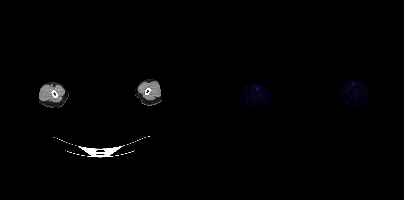
- Two-panel axial: CT | PSMA PET, 18F tracer
- slice position z = -228 mm
- PET matrix 200×200, 4.1 mm in-plane voxel size
- a rectangular block over the head has been blanked out for de-identification
Findings: Negative for PSMA-avid disease on this slice.